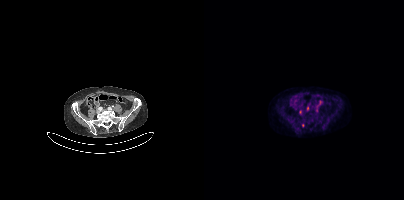
Findings: Coordinates are pixels of the whole 404×200 image, on the PET (right) panel. Small PSMA-avid foci (2 to 4 PET voxels across) near (center x, center y): (307, 108) | (303, 125) | (300, 112).
Technique: Two-panel axial: CT | PSMA PET, [18F]PSMA-1007 tracer.